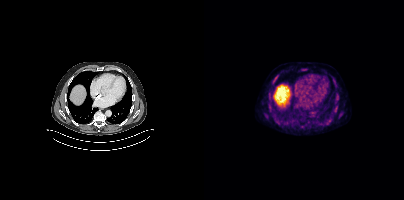
Two-panel axial: CT | PSMA PET, 18F tracer. Acquired on Siemens Biograph mCT Flow 20. Slice 300 of 454. PET matrix 200×200, 4.1 mm in-plane voxel size.
Coordinates are pixels of the whole 404×200 image, on the PET (right) panel. PSMA-avid tumor lesion bounding boxes (partial; 2 more foci not listed):
| # | x0 | y0 | x1 | y1 |
|---|---|---|---|---|
| 1 | 273 | 77 | 276 | 81 |
| 2 | 265 | 114 | 267 | 118 |
Small PSMA-avid foci (2 to 4 PET voxels across) near (center x, center y): (334, 79); (303, 69); (269, 104); (335, 110).